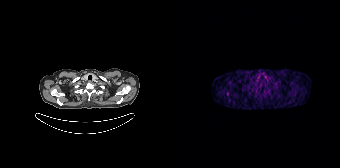
Technique: Paired axial CT (left) and PSMA PET (right), [68Ga]Ga-PSMA-11 tracer. slice position z = -218 mm. PET matrix 168×168, 4.1 mm in-plane voxel size.
Findings: Only PSMA-avid lesion pieces thinner than 2 PET voxels on this slice (not listed).